modality: PSMA PET/CT | tracer: 18F | view: axial | PET matrix: 200×200
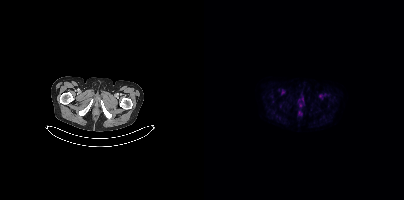
Negative for PSMA-avid disease on this slice.